Left: CT. Right: PSMA PET, same axial level, 18F tracer. Acquired on Siemens Biograph mCT Flow 20. Slice 260 of 387.
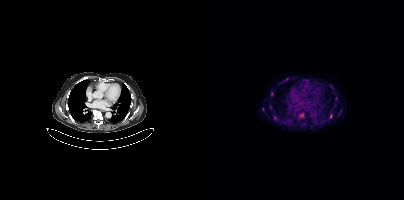
Coordinates are pixels of the whole 404×200 image, on the PET (right) panel. PSMA-avid tumor lesion bounding box (x0, y0)-(x1, y1): (271, 92)-(273, 96). Small PSMA-avid foci (2 to 4 PET voxels across) near (center x, center y): (301, 114) / (275, 117) / (262, 109) / (330, 116).